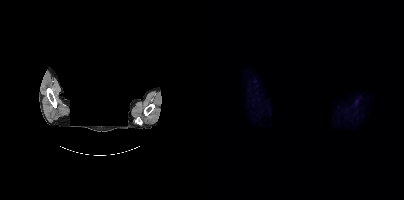
Technique: Paired axial CT (left) and PSMA PET (right), [18F]PSMA-1007 tracer. slice 379 of 435.
Note: A rectangle over the head was blacked out to remove identifiable facial features.
Findings: No PSMA-avid tumor lesions on this slice.